The head region is masked for de-identification.
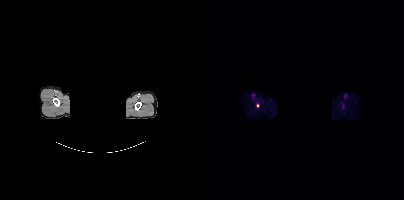
Coordinates are pixels of the whole 404×200 image, on the PET (right) panel. Small PSMA-avid focus (2 to 4 PET voxels across) near (center x, center y): (257, 105).